Two-panel axial: CT | PSMA PET, 18F tracer. Acquired on Siemens Biograph mCT Flow 20. PET matrix 200×200, 4.1 mm in-plane voxel size.
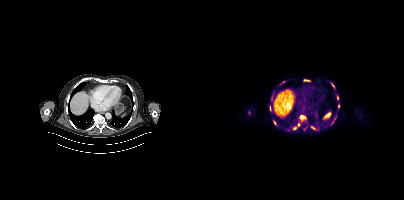
Coordinates are pixels of the whole 404×200 image, on the PET (right) panel. PSMA-avid tumor lesion bounding boxes (partial; 1 more focus not listed):
| # | x0 | y0 | x1 | y1 |
|---|---|---|---|---|
| 1 | 293 | 123 | 300 | 129 |
| 2 | 300 | 115 | 305 | 119 |
| 3 | 269 | 106 | 271 | 111 |
| 4 | 311 | 126 | 315 | 129 |
| 5 | 280 | 81 | 285 | 84 |
| 6 | 304 | 80 | 308 | 81 |
| 7 | 331 | 83 | 334 | 87 |
| 8 | 334 | 116 | 336 | 120 |
Small PSMA-avid foci (2 to 4 PET voxels across) near (center x, center y): (274, 122); (338, 105); (271, 98); (337, 98).